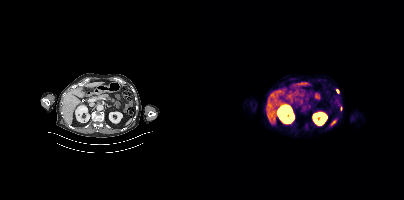
Coordinates are pixels of the whole 404×200 image, on the PET (right) panel. (showing 1 of 2 foci) Small PSMA-avid focus (2 to 4 PET voxels across) near (center x, center y): (337, 90).